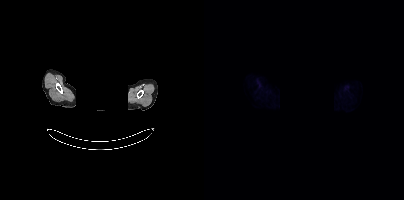
- Two-panel axial: CT | PSMA PET, 18F tracer
- slice position z = 498 mm
- PET matrix 200×200, 4.1 mm in-plane voxel size
- head region blanked for anonymization (face removed)
Findings: This slice has no annotated PSMA-avid lesion.